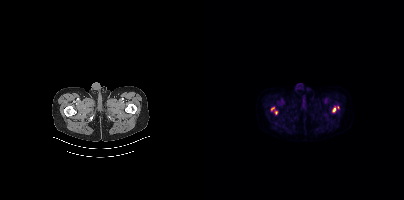
{"modality":"PSMA PET/CT","view":"axial","tracer":"[18F]PSMA-1007","image_size":[404,200],"boxes_on":"pet_panel","coord_format":"x0,y0,x1,y1","partial":true,"lesion_bboxes":[[332,107,336,112],[271,107,274,111]],"small_foci_centers":[[276,112]]}